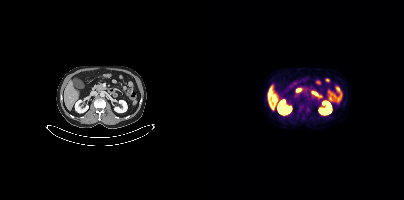
Negative for PSMA-avid disease on this slice.